- Two-panel axial: CT | PSMA PET, 68Ga tracer
- acquired on Siemens Biograph mCT Flow 20
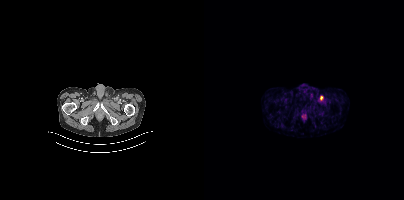
Findings: Coordinates are pixels of the whole 404×200 image, on the PET (right) panel. PSMA-avid tumor lesion bounding box (x1, y1, x2, y2): x1=320 y1=96 x2=322 y2=100.